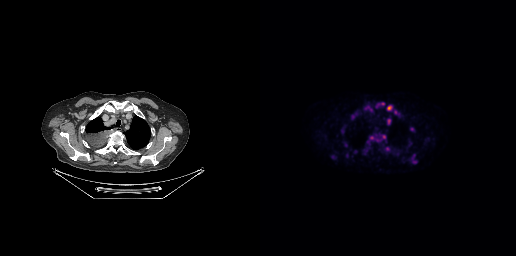
Coordinates are pixels of the whole 516×256 image, on the PET (right) panel. PSMA-avid tumor lesion bounding boxes (x0,y0,x1,y1): [386,105,392,111], [387,118,391,124], [394,110,399,115]. Small PSMA-avid foci (2 to 4 PET voxels across) near (center x, center y): (384, 135), (382, 103), (371, 137), (414, 161).